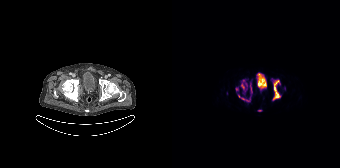
{"modality":"PSMA PET/CT","view":"axial","tracer":"18F","image_size":[340,168],"boxes_on":"pet_panel","coord_format":"x0,y0,x1,y1","partial":true,"lesion_bboxes":[[273,79,280,99],[238,95,249,101],[241,83,244,89],[250,83,252,93]],"small_foci_centers":[[237,89],[259,110],[246,84],[243,80]]}